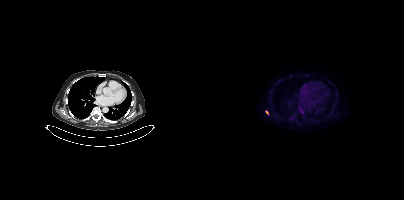
{"modality":"PSMA PET/CT","view":"axial","tracer":"[18F]PSMA-1007","image_size":[404,200],"boxes_on":"pet_panel","coord_format":"x0,y0,x1,y1","lesion_bboxes":[],"small_foci_centers":[[267,112]]}